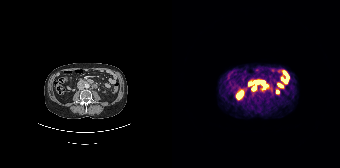
{"modality":"PSMA PET/CT","view":"axial","tracer":"68Ga-PSMA","image_size":[340,168],"boxes_on":"pet_panel","coord_format":"x0,y0,x1,y1","lesion_bboxes":[[263,84,268,89],[252,86,256,90]]}